Paired axial CT (left) and PSMA PET (right), 18F tracer. Acquired on Siemens Biograph mCT Flow 20. Slice 315 of 417.
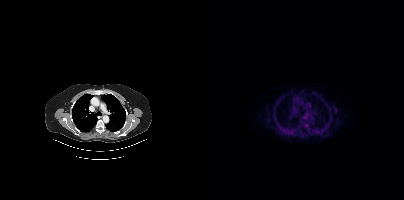
This slice has no annotated PSMA-avid lesion.